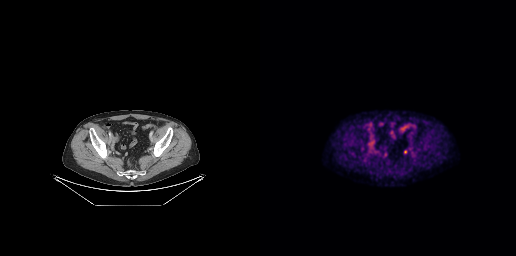
{"modality":"PSMA PET/CT","view":"axial","tracer":"18F-PSMA","image_size":[516,256],"boxes_on":"pet_panel","coord_format":"x0,y0,x1,y1","lesion_bboxes":[],"small_foci_centers":[[405,151]]}